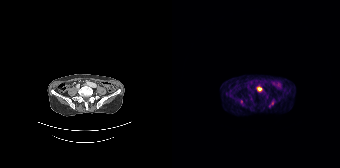
Coordinates are pixels of the whole 340×168 image, on the PET (right) panel. PSMA-avid tumor lesion bounding boxes (x0,y0,x1,y1): [257,86,260,90] [270,101,274,105] [240,100,242,104].